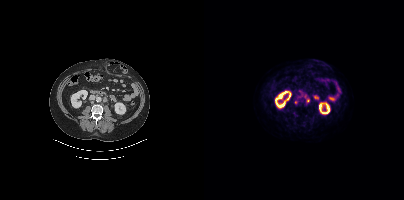
Coordinates are pixels of the whole 404×200 image, on the PET (right) panel. Small PSMA-avid foci (2 to 4 PET voxels across) near (center x, center y): (299, 97); (304, 95); (307, 101).
modality: PSMA PET/CT | tracer: [18F]PSMA-1007 | view: axial | PET matrix: 200×200